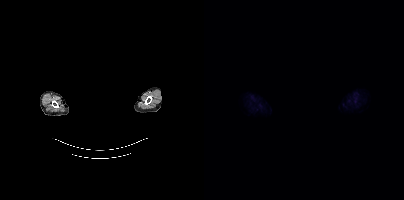
No PSMA-avid tumor lesions on this slice.
A rectangular block over the head has been blanked out for de-identification.